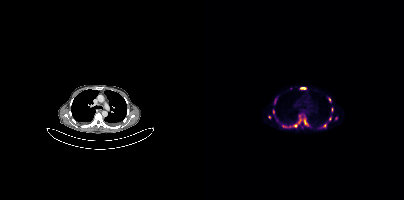
modality: PSMA PET/CT | tracer: 68Ga | view: axial
Coordinates are pixels of the whole 404×200 image, on the PET (right) panel. (showing 10 of 14 foci) PSMA-avid tumor lesion bounding boxes (x1, y1, x2, y2): x1=295 y1=118 x2=301 y2=126 | x1=300 y1=87 x2=306 y2=89 | x1=303 y1=118 x2=306 y2=124 | x1=274 y1=98 x2=276 y2=103. Small PSMA-avid foci (2 to 4 PET voxels across) near (center x, center y): (330, 118) | (273, 111) | (329, 99) | (303, 115) | (324, 125) | (299, 115).